modality: PSMA PET/CT | tracer: 68Ga-PSMA | view: axial
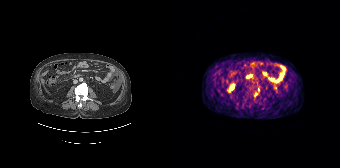
Coordinates are pixels of the whole 340×168 image, on the PET (right) panel. Small PSMA-avid foci (2 to 4 PET voxels across) near (center x, center y): (255, 94) | (258, 89).